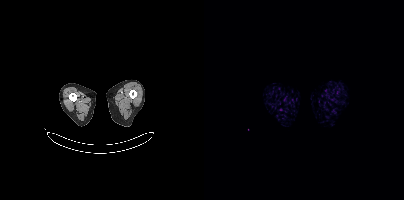
No PSMA-avid tumor lesions on this slice. Two-panel axial: CT | PSMA PET, 18F-PSMA tracer. Slice position z = -1672 mm.